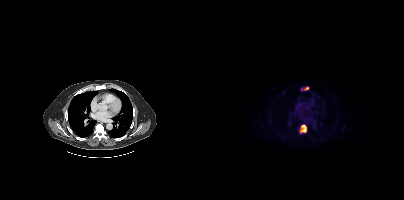
modality: PSMA PET/CT | tracer: 18F-PSMA | view: axial
Coordinates are pixels of the whole 404×200 image, on the PET (right) panel. PSMA-avid tumor lesion bounding boxes (x0,y0,x1,y1): [300,124,306,133]; [304,87,308,89].